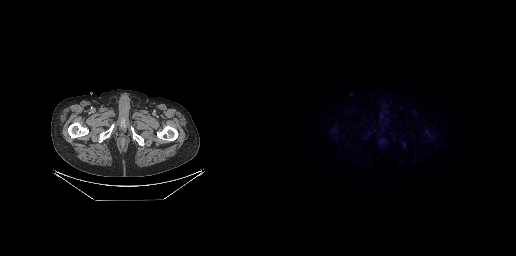
Technique: Two-panel axial: CT | PSMA PET, 18F tracer.
Findings: Coordinates are pixels of the whole 516×256 image, on the PET (right) panel. Small PSMA-avid focus (2 to 4 PET voxels across) near (center x, center y): (426, 131).